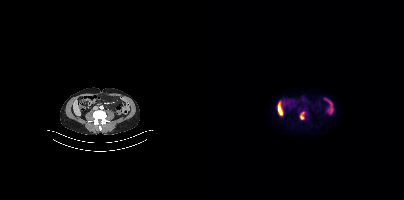
Coordinates are pixels of the whole 404×200 image, on the PET (right) panel. PSMA-avid tumor lesion bounding box (x0, y0)-(x1, y1): (300, 112)-(303, 119).